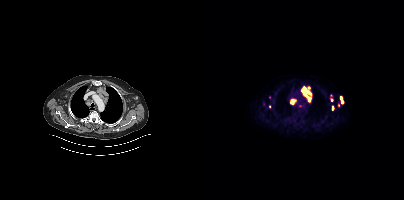
Coordinates are pixels of the whole 404×200 image, on the PET (right) panel. (showing 10 of 11 foci) PSMA-avid tumor lesion bounding boxes (x1, y1, x2, y2): x1=301 y1=86 x2=312 y2=102; x1=290 y1=99 x2=296 y2=104; x1=340 y1=96 x2=343 y2=103; x1=332 y1=106 x2=333 y2=110. Small PSMA-avid foci (2 to 4 PET voxels across) near (center x, center y): (331, 95); (270, 106); (269, 97); (331, 100); (338, 105); (300, 105).